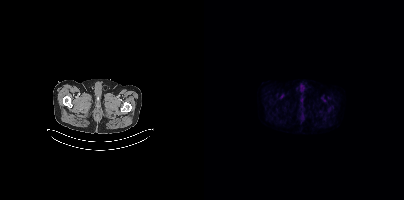
{"modality":"PSMA PET/CT","view":"axial","tracer":"18F-PSMA","image_size":[404,200],"boxes_on":"pet_panel","coord_format":"x0,y0,x1,y1","psma_avid_lesions":false}